- Left: CT. Right: PSMA PET, same axial level, [68Ga]Ga-PSMA-11 tracer
- PET matrix 168×168, 4.1 mm in-plane voxel size
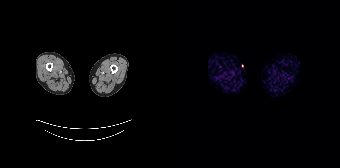
Findings: No PSMA-avid tumor lesions on this slice.